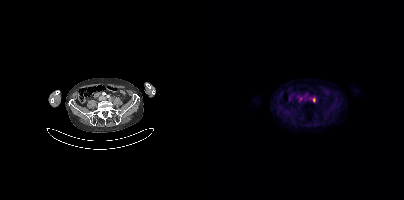
modality: PSMA PET/CT | tracer: 18F | view: axial | PET matrix: 200×200
Coordinates are pixels of the whole 404×200 image, on the PET (right) panel. (showing 1 of 2 foci) PSMA-avid tumor lesion bounding box (x0,y0,x1,y1): [312,97,315,102].